Left: CT. Right: PSMA PET, same axial level, 18F tracer. Slice position z = -347 mm.
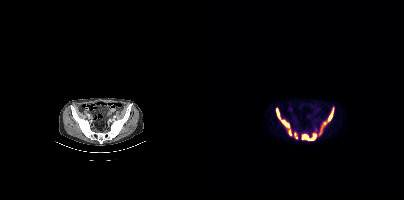
Coordinates are pixels of the whole 404×200 image, on the PET (right) panel. PSMA-avid tumor lesion bounding boxes (partial; 1 more focus not listed):
| # | x0 | y0 | x1 | y1 |
|---|---|---|---|---|
| 1 | 322 | 108 | 333 | 127 |
| 2 | 282 | 120 | 291 | 135 |
| 3 | 303 | 134 | 316 | 140 |
| 4 | 276 | 108 | 279 | 117 |
| 5 | 318 | 130 | 322 | 135 |
| 6 | 294 | 133 | 297 | 138 |